- Left: CT. Right: PSMA PET, same axial level, 68Ga-PSMA tracer
- acquired on Siemens Biograph 64-4R TruePoint
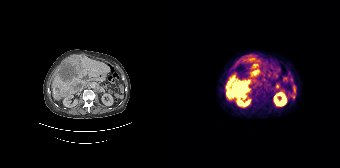
Findings: Coordinates are pixels of the whole 340×168 image, on the PET (right) panel. PSMA-avid tumor lesion bounding boxes (x0, y0)-(x1, y1): (226, 76)-(250, 100) | (250, 62)-(260, 76). Small PSMA-avid foci (2 to 4 PET voxels across) near (center x, center y): (250, 59) | (254, 56).